modality: PSMA PET/CT | tracer: [18F]PSMA-1007 | view: axial | PET matrix: 256×256
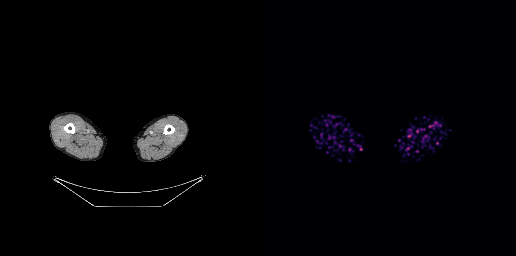
No PSMA-avid tumor lesions on this slice.